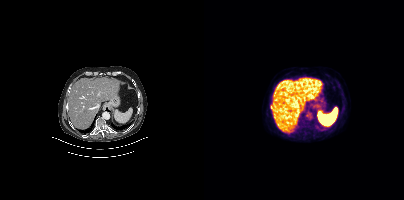
Findings: Coordinates are pixels of the whole 404×200 image, on the PET (right) panel. Small PSMA-avid focus (2 to 4 PET voxels across) near (center x, center y): (271, 106).
- Paired axial CT (left) and PSMA PET (right), [18F]PSMA-1007 tracer
- acquired on Siemens Biograph mCT Flow 20
- PET matrix 200×200, 4.1 mm in-plane voxel size